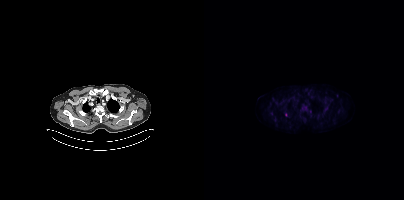
- Paired axial CT (left) and PSMA PET (right), [18F]PSMA-1007 tracer
- PET matrix 200×200, 4.1 mm in-plane voxel size
Findings: Coordinates are pixels of the whole 404×200 image, on the PET (right) panel. (showing 1 of 2 foci) Small PSMA-avid focus (2 to 4 PET voxels across) near (center x, center y): (286, 114).